- Left: CT. Right: PSMA PET, same axial level, 18F tracer
- acquired on Siemens Biograph mCT Flow 20
- slice position z = -902 mm
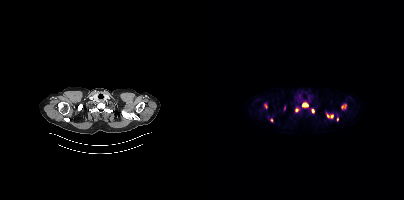
Findings: Coordinates are pixels of the whole 404×200 image, on the PET (right) panel. PSMA-avid tumor lesion bounding boxes (x0,y0,x1,y1): [302,103,308,106] [326,112,329,117] [342,104,346,107] [295,107,298,111] [265,104,267,108] [284,106,285,110] [312,109,314,113]. Small PSMA-avid foci (2 to 4 PET voxels across) near (center x, center y): (332, 116) (337, 119) (271, 120).